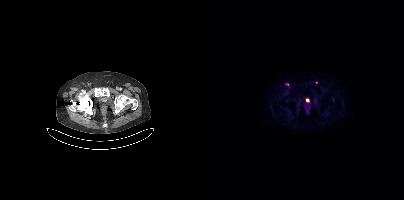
{"modality":"PSMA PET/CT","view":"axial","tracer":"18F-PSMA","image_size":[404,200],"boxes_on":"pet_panel","coord_format":"x0,y0,x1,y1","partial":true,"lesion_bboxes":[],"small_foci_centers":[[287,84]]}